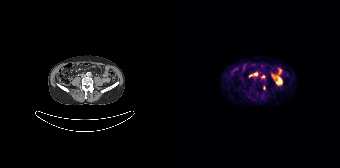
Coordinates are pixels of the whole 340×168 image, on the PET (right) panel. (showing 1 of 3 foci) Small PSMA-avid focus (2 to 4 PET voxels across) near (center x, center y): (262, 76). Two-panel axial: CT | PSMA PET, 68Ga tracer. Acquired on Siemens Biograph 64-4R TruePoint. PET matrix 168×168, 4.1 mm in-plane voxel size.